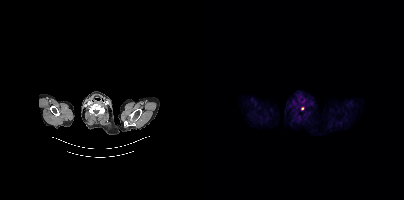
Two-panel axial: CT | PSMA PET, 18F tracer. Slice position z = -922 mm. Coordinates are pixels of the whole 404×200 image, on the PET (right) panel. Small PSMA-avid focus (2 to 4 PET voxels across) near (center x, center y): (302, 108).